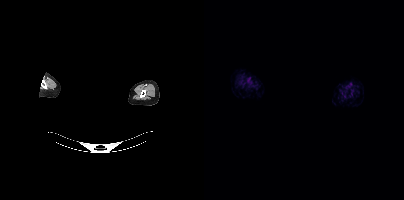
{"image_size":[404,200],"boxes_on":"pet_panel","coord_format":"x0,y0,x1,y1","psma_avid_lesions":false,"modality":"PSMA PET/CT","view":"axial","tracer":"[18F]PSMA-1007","de-identification":"face masked with black rectangle"}